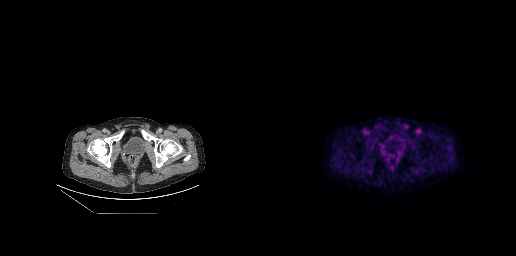
- Two-panel axial: CT | PSMA PET, 18F tracer
- PET matrix 256×256, 2.7 mm in-plane voxel size
Findings: Coordinates are pixels of the whole 516×256 image, on the PET (right) panel. Small PSMA-avid focus (2 to 4 PET voxels across) near (center x, center y): (380, 144).